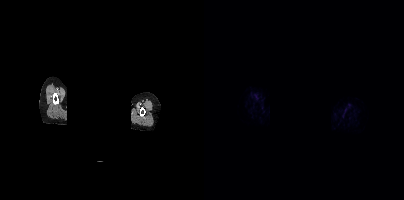
Findings: Negative for PSMA-avid disease on this slice.
Technique: Paired axial CT (left) and PSMA PET (right), 68Ga tracer. acquired on Siemens Biograph mCT Flow 20. slice 389 of 444. PET matrix 200×200, 4.1 mm in-plane voxel size.
Note: Face de-identified by blanking a block of the head.